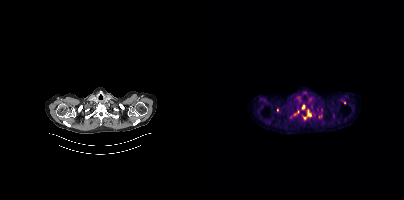
- Left: CT. Right: PSMA PET, same axial level, 18F tracer
- slice position z = -291 mm
Findings: Coordinates are pixels of the whole 404×200 image, on the PET (right) panel. (showing 4 of 6 foci) PSMA-avid tumor lesion bounding boxes (x1, y1, x2, y2): x1=303 y1=109 x2=311 y2=119 | x1=302 y1=105 x2=305 y2=109. Small PSMA-avid foci (2 to 4 PET voxels across) near (center x, center y): (277, 109) | (344, 102).